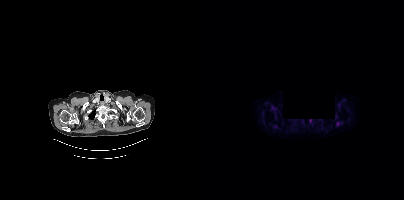
Technique: Two-panel axial: CT | PSMA PET, [18F]PSMA-1007 tracer. PET matrix 200×200, 4.1 mm in-plane voxel size.
Note: Any black rectangle here is a de-identification mask.
Findings: Only PSMA-avid lesion pieces thinner than 2 PET voxels on this slice (not listed).